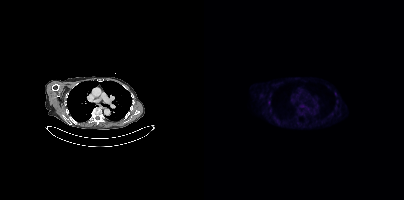
Two-panel axial: CT | PSMA PET, 18F-PSMA tracer. Coordinates are pixels of the whole 404×200 image, on the PET (right) panel. (showing 1 of 2 foci) Small PSMA-avid focus (2 to 4 PET voxels across) near (center x, center y): (335, 94).